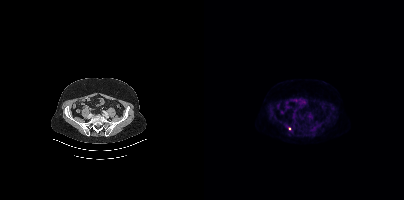
Coordinates are pixels of the whole 404×200 image, on the PET (right) panel. Small PSMA-avid focus (2 to 4 PET voxels across) near (center x, center y): (289, 128).